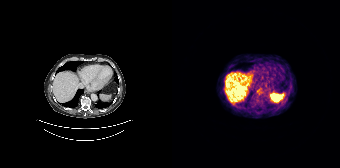
Two-panel axial: CT | PSMA PET, 68Ga tracer. PET matrix 168×168, 4.1 mm in-plane voxel size.
Coordinates are pixels of the whole 340×168 image, on the PET (right) panel. PSMA-avid tumor lesion bounding boxes:
| # | x0 | y0 | x1 | y1 |
|---|---|---|---|---|
| 1 | 257 | 88 | 262 | 93 |